- Two-panel axial: CT | PSMA PET, [18F]PSMA-1007 tracer
- PET matrix 200×200, 4.1 mm in-plane voxel size
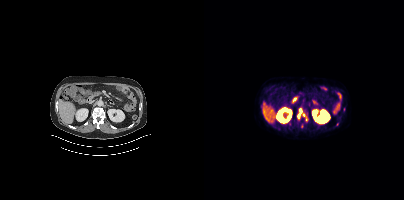
Findings: Coordinates are pixels of the whole 404×200 image, on the PET (right) panel. Small PSMA-avid foci (2 to 4 PET voxels across) near (center x, center y): (300, 110) | (298, 115) | (303, 115).